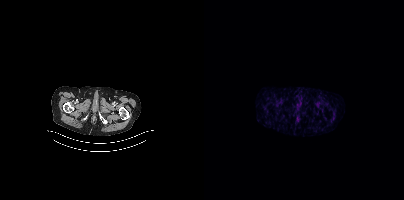
This slice has no annotated PSMA-avid lesion.